Technique: Two-panel axial: CT | PSMA PET, [68Ga]Ga-PSMA-11 tracer. acquired on Siemens Biograph 64-4R TruePoint.
Note: Privacy masking over the head, with the pixels inside a rectangle set to black.
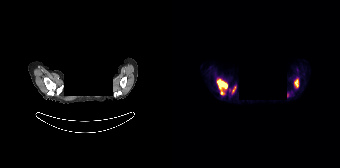
Findings: Coordinates are pixels of the whole 340×168 image, on the PET (right) panel. PSMA-avid tumor lesion bounding boxes (x0,y0,x1,y1): [216,78,227,94] [294,78,298,87] [232,86,235,93]. Small PSMA-avid focus (2 to 4 PET voxels across) near (center x, center y): (287, 95).